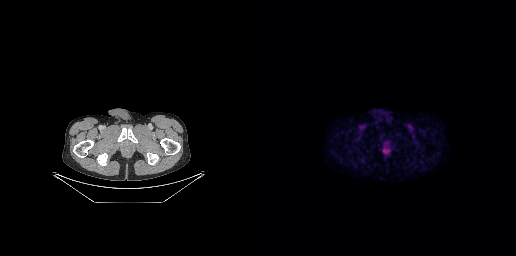
- Paired axial CT (left) and PSMA PET (right), 18F-PSMA tracer
- PET matrix 256×256, 2.7 mm in-plane voxel size
Findings: Coordinates are pixels of the whole 516×256 image, on the PET (right) panel. (showing 1 of 2 foci) PSMA-avid tumor lesion bounding box (x1, y1, x2, y2): x1=381 y1=145 x2=390 y2=154.